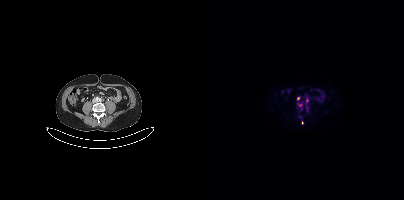
Coordinates are pixels of the whole 404×200 image, on the PET (right) panel. (showing 3 of 4 foci) PSMA-avid tumor lesion bounding boxes (x0,y0,x1,y1): [297,103,302,107], [306,98,308,103]. Small PSMA-avid focus (2 to 4 PET voxels across) near (center x, center y): (298, 98). Paired axial CT (left) and PSMA PET (right), 68Ga tracer.